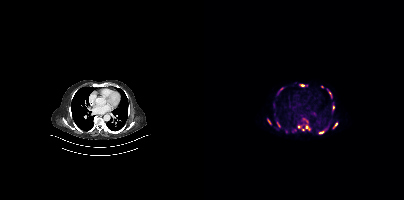
Two-panel axial: CT | PSMA PET, 68Ga tracer. PET matrix 200×200, 4.1 mm in-plane voxel size.
Coordinates are pixels of the whole 404×200 image, on the PET (right) panel. PSMA-avid tumor lesion bounding boxes:
| # | x0 | y0 | x1 | y1 |
|---|---|---|---|---|
| 1 | 302 | 124 | 308 | 130 |
| 2 | 277 | 123 | 280 | 127 |
| 3 | 267 | 119 | 270 | 123 |
| 4 | 327 | 89 | 330 | 93 |
| 5 | 278 | 88 | 282 | 93 |
Small PSMA-avid foci (2 to 4 PET voxels across) near (center x, center y): (335, 124); (322, 132); (302, 85); (333, 107); (299, 127).